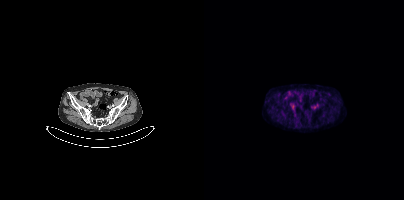
No tumor lesions annotated on this slice.